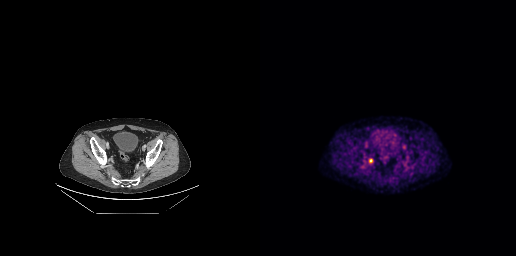
Coordinates are pixels of the whole 516×256 image, on the PET (right) panel. Small PSMA-avid focus (2 to 4 PET voxels across) near (center x, center y): (370, 160). Two-panel axial: CT | PSMA PET, [18F]PSMA-1007 tracer. PET matrix 256×256, 2.7 mm in-plane voxel size.